- Left: CT. Right: PSMA PET, same axial level, [18F]PSMA-1007 tracer
- acquired on Siemens Biograph mCT Flow 20
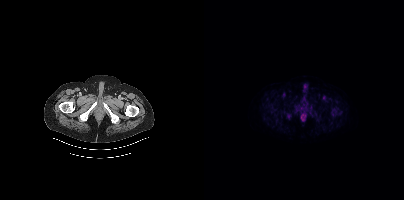
Findings: Coordinates are pixels of the whole 404×200 image, on the PET (right) panel. (showing 3 of 4 foci) PSMA-avid tumor lesion bounding boxes (x0,y0,x1,y1): [287,113,291,118] [295,105,300,109] [333,111,336,115].